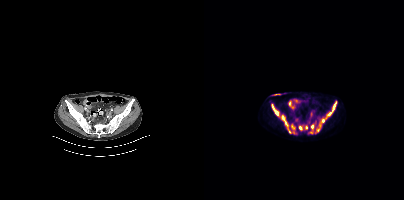
{"modality":"PSMA PET/CT","view":"axial","tracer":"18F-PSMA","image_size":[404,200],"boxes_on":"pet_panel","coord_format":"x0,y0,x1,y1","partial":true,"lesion_bboxes":[[271,103,290,132],[322,101,336,122]],"small_foci_centers":[[300,127],[312,126],[293,126],[306,127],[318,130]]}